modality: PSMA PET/CT | tracer: 18F | view: axial
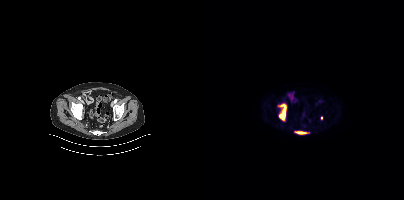
Coordinates are pixels of the whole 404×200 image, on the PET (right) panel. (showing 3 of 4 foci) PSMA-avid tumor lesion bounding boxes (x1, y1, x2, y2): x1=279 y1=104 x2=286 y2=120; x1=295 y1=131 x2=306 y2=134. Small PSMA-avid focus (2 to 4 PET voxels across) near (center x, center y): (321, 117).